Technique: Two-panel axial: CT | PSMA PET, [18F]PSMA-1007 tracer. acquired on Siemens Biograph mCT Flow 20. slice position z = -828 mm. PET matrix 200×200, 4.1 mm in-plane voxel size.
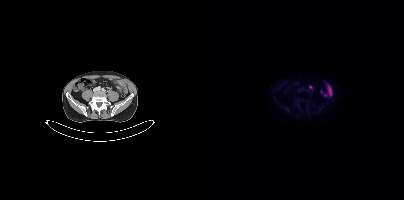
Findings: Negative for PSMA-avid disease on this slice.